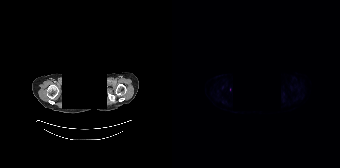
{"modality":"PSMA PET/CT","view":"axial","tracer":"18F","image_size":[340,168],"boxes_on":"pet_panel","coord_format":"x0,y0,x1,y1","partial":true,"lesion_bboxes":[],"deidentification":"head region blanked (face removed)"}